Two-panel axial: CT | PSMA PET, [18F]PSMA-1007 tracer. Acquired on Siemens Biograph mCT Flow 20. Slice position z = -297 mm.
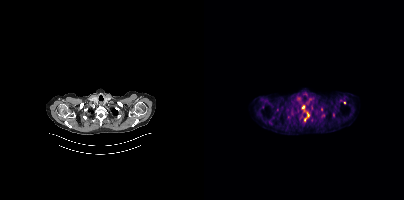
Coordinates are pixels of the whole 404×200 image, on the PET (right) panel. PSMA-avid tumor lesion bounding box (x0, y0)-(x1, y1): (304, 112)-(309, 121). Small PSMA-avid foci (2 to 4 PET voxels across) near (center x, center y): (303, 106) | (344, 102).